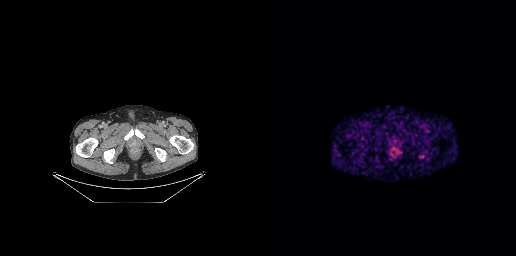
Left: CT. Right: PSMA PET, same axial level, 68Ga tracer. Slice position z = -926 mm. PET matrix 256×256, 2.7 mm in-plane voxel size. Coordinates are pixels of the whole 516×256 image, on the PET (right) panel. Small PSMA-avid focus (2 to 4 PET voxels across) near (center x, center y): (422, 156).